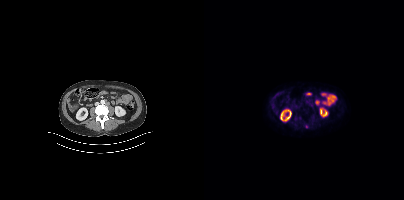
modality: PSMA PET/CT | tracer: [18F]PSMA-1007 | view: axial
Coordinates are pixels of the whole 404×200 image, on the PET (right) panel. Small PSMA-avid focus (2 to 4 PET voxels across) near (center x, center y): (306, 126).